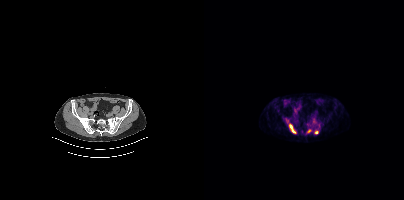
{"modality":"PSMA PET/CT","view":"axial","tracer":"[68Ga]Ga-PSMA-11","image_size":[404,200],"boxes_on":"pet_panel","coord_format":"x0,y0,x1,y1","lesion_bboxes":[[289,124,296,133]],"small_foci_centers":[[316,132],[309,131]]}